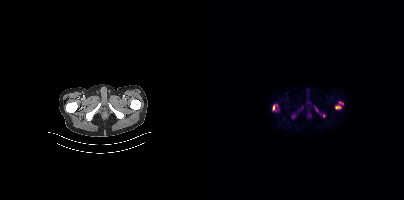
Coordinates are pixels of the whole 404×200 image, on the PET (right) panel. PSMA-avid tumor lesion bounding boxes (x1, y1, x2, y2): x1=335 y1=105 x2=341 y2=109 | x1=273 y1=103 x2=278 y2=110 | x1=291 y1=113 x2=295 y2=118 | x1=314 y1=107 x2=318 y2=112 | x1=339 y1=102 x2=343 y2=104. Small PSMA-avid focus (2 to 4 PET voxels across) near (center x, center y): (323, 115).
modality: PSMA PET/CT | tracer: 18F | view: axial